Left: CT. Right: PSMA PET, same axial level, 18F tracer. Slice position z = -898 mm.
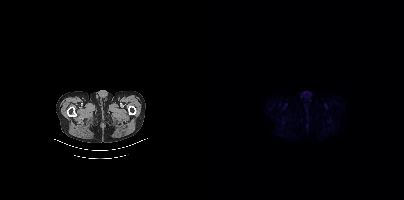
Negative for PSMA-avid disease on this slice.